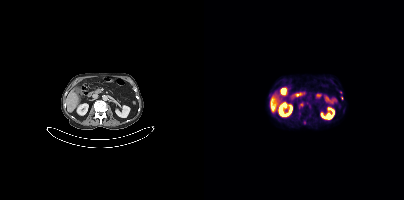
{"modality":"PSMA PET/CT","view":"axial","tracer":"18F-PSMA","image_size":[404,200],"boxes_on":"pet_panel","coord_format":"x0,y0,x1,y1","partial":true,"lesion_bboxes":[],"small_foci_centers":[[342,97]]}